Two-panel axial: CT | PSMA PET, [18F]PSMA-1007 tracer. PET matrix 200×200, 4.1 mm in-plane voxel size.
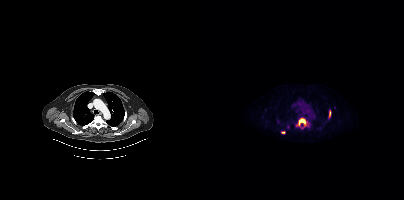
Coordinates are pixels of the whole 404×200 image, on the PET (right) panel. PSMA-avid tumor lesion bounding boxes:
| # | x0 | y0 | x1 | y1 |
|---|---|---|---|---|
| 1 | 296 | 118 | 309 | 129 |
| 2 | 329 | 110 | 331 | 117 |
| 3 | 281 | 131 | 285 | 133 |
Small PSMA-avid focus (2 to 4 PET voxels across) near (center x, center y): (288, 126).